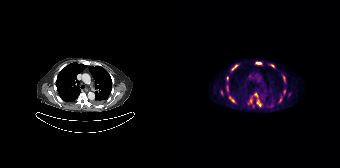
Paired axial CT (left) and PSMA PET (right), 68Ga tracer. PET matrix 168×168, 4.1 mm in-plane voxel size. Coordinates are pixels of the whole 340×168 image, on the PET (right) panel. PSMA-avid tumor lesion bounding boxes (x0, y0)-(x1, y1): (229, 96)-(234, 102) | (255, 62)-(261, 64) | (257, 100)-(261, 106) | (232, 65)-(237, 69) | (282, 75)-(285, 79) | (279, 98)-(281, 102) | (227, 86)-(228, 90). Small PSMA-avid foci (2 to 4 PET voxels across) near (center x, center y): (272, 65) | (227, 78) | (256, 94) | (284, 91) | (221, 92) | (250, 101) | (271, 105).